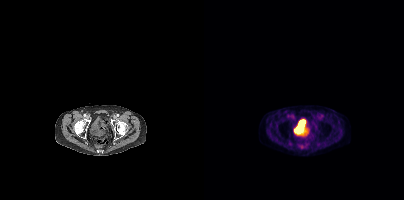
Left: CT. Right: PSMA PET, same axial level, [18F]PSMA-1007 tracer. No tumor lesions annotated on this slice.